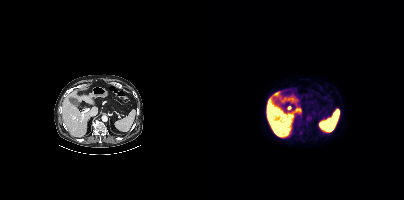
Findings: Coordinates are pixels of the whole 404×200 image, on the PET (right) panel. Small PSMA-avid focus (2 to 4 PET voxels across) near (center x, center y): (269, 97).
Technique: Two-panel axial: CT | PSMA PET, 18F tracer.